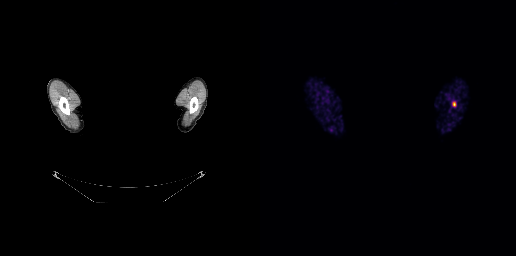
{"modality":"PSMA PET/CT","view":"axial","tracer":"[68Ga]Ga-PSMA-11","image_size":[516,256],"boxes_on":"pet_panel","coord_format":"x0,y0,x1,y1","deidentification":"face masked with black rectangle","lesion_bboxes":[[452,102,455,106]]}